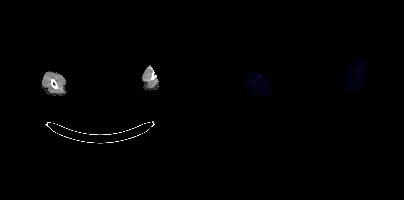
Two-panel axial: CT | PSMA PET, 18F-PSMA tracer. Slice position z = 218 mm. PET matrix 200×200, 4.1 mm in-plane voxel size. Face de-identified by blanking a block of the head. Negative for PSMA-avid disease on this slice.